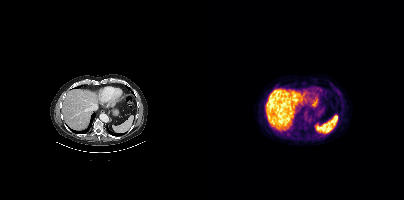
Technique: Two-panel axial: CT | PSMA PET, [18F]PSMA-1007 tracer. slice position z = -505 mm. PET matrix 200×200, 4.1 mm in-plane voxel size.
Findings: This slice has no annotated PSMA-avid lesion.